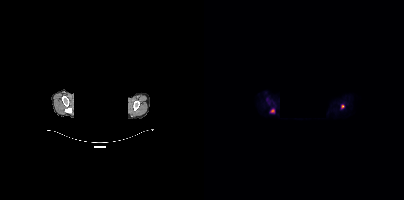
Coordinates are pixels of the whole 404×200 image, on the PET (right) panel. Small PSMA-avid foci (2 to 4 PET voxels across) near (center x, center y): (272, 110) (342, 106).
deidentification: head region blacked out before release | modality: PSMA PET/CT | tracer: 18F-PSMA | view: axial | PET matrix: 200×200